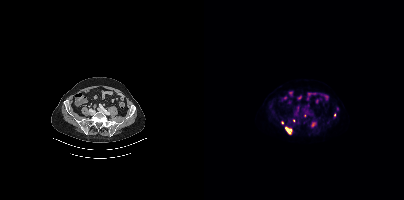
Coordinates are pixels of the whole 404×200 image, on the PET (right) panel. (showing 6 of 7 foci) PSMA-avid tumor lesion bounding boxes (x1, y1, x2, y2): x1=285 y1=127 x2=291 y2=133 | x1=311 y1=122 x2=315 y2=126. Small PSMA-avid foci (2 to 4 PET voxels across) near (center x, center y): (337, 108) | (334, 114) | (293, 120) | (282, 122).